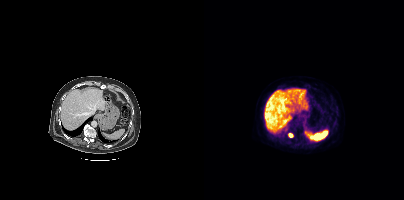
Coordinates are pixels of the whole 404×200 image, on the PET (right) panel. Small PSMA-avid focus (2 to 4 PET voxels across) near (center x, center y): (290, 134).